Left: CT. Right: PSMA PET, same axial level, 68Ga tracer. Acquired on Siemens Biograph 64-4R TruePoint.
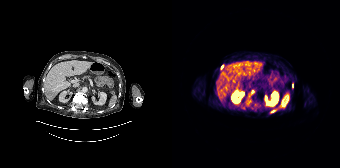
Coordinates are pixels of the whole 340×168 image, on the PET (right) panel. PSMA-avid tumor lesion bounding boxes (partial; 1 more focus not listed):
| # | x0 | y0 | x1 | y1 |
|---|---|---|---|---|
| 1 | 251 | 90 | 254 | 94 |
Small PSMA-avid foci (2 to 4 PET voxels across) near (center x, center y): (222, 66); (273, 111).